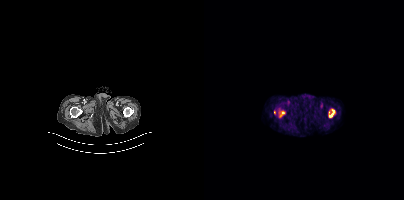
{"modality":"PSMA PET/CT","view":"axial","tracer":"[18F]PSMA-1007","image_size":[404,200],"boxes_on":"pet_panel","coord_format":"x0,y0,x1,y1","lesion_bboxes":[[278,109,284,117]],"small_foci_centers":[[274,112]]}